Technique: Two-panel axial: CT | PSMA PET, 18F tracer. PET matrix 200×200, 4.1 mm in-plane voxel size.
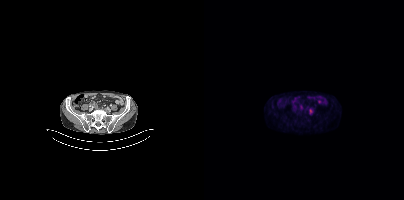
Findings: Coordinates are pixels of the whole 404×200 image, on the PET (right) panel. PSMA-avid tumor lesion bounding box (x0,y0,x1,y1): [310,109,311,113].